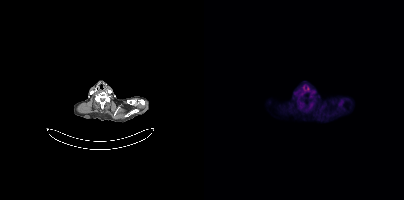
Paired axial CT (left) and PSMA PET (right), [18F]PSMA-1007 tracer. PET matrix 200×200, 4.1 mm in-plane voxel size. This slice has no annotated PSMA-avid lesion.